modality: PSMA PET/CT | tracer: [18F]PSMA-1007 | view: axial
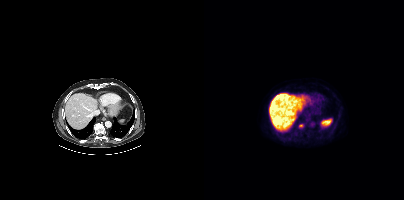
Coordinates are pixels of the whole 404×200 image, on the PET (right) panel. Small PSMA-avid focus (2 to 4 PET voxels across) near (center x, center y): (300, 125).